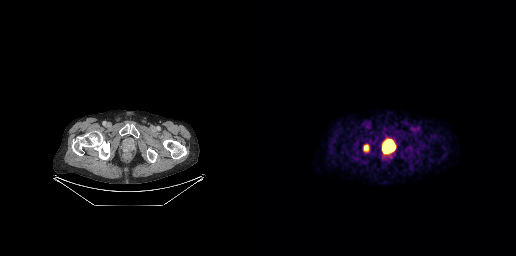
{"modality":"PSMA PET/CT","view":"axial","tracer":"[18F]PSMA-1007","image_size":[516,256],"boxes_on":"pet_panel","coord_format":"x0,y0,x1,y1","lesion_bboxes":[[384,140,395,152],[363,144,369,151]]}